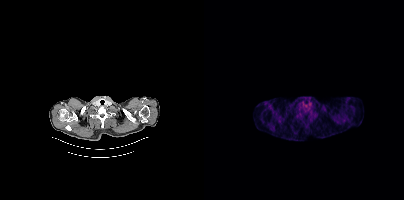
modality: PSMA PET/CT | tracer: 18F | view: axial | PET matrix: 200×200
This slice has no annotated PSMA-avid lesion.